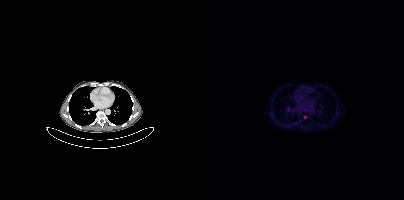
Only PSMA-avid lesion pieces thinner than 2 PET voxels on this slice (not listed).